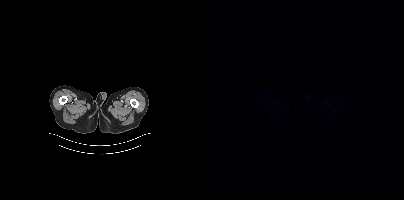
modality: PSMA PET/CT | tracer: [18F]PSMA-1007 | view: axial
No PSMA-avid tumor lesions on this slice.